Paired axial CT (left) and PSMA PET (right), [18F]PSMA-1007 tracer. Acquired on Siemens Biograph mCT Flow 20. Slice 103 of 417. PET matrix 200×200, 4.1 mm in-plane voxel size.
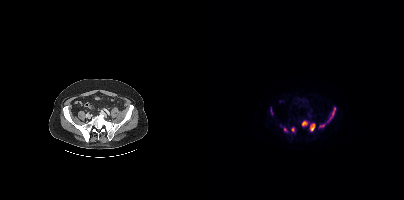
Coordinates are pixels of the whole 404×200 image, on the PET (right) panel. PSMA-avid tumor lesion bounding boxes (partial; 2 more foci not listed):
| # | x0 | y0 | x1 | y1 |
|---|---|---|---|---|
| 1 | 310 | 123 | 315 | 131 |
| 2 | 328 | 107 | 335 | 121 |
| 3 | 302 | 121 | 307 | 126 |
| 4 | 319 | 124 | 324 | 127 |
| 5 | 291 | 127 | 294 | 131 |
Small PSMA-avid focus (2 to 4 PET voxels across) near (center x, center y): (285, 129).